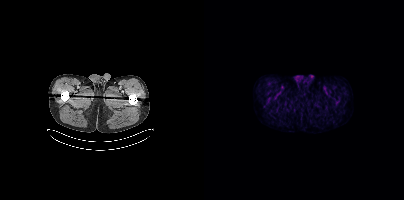
Findings: Negative for PSMA-avid disease on this slice.
- Left: CT. Right: PSMA PET, same axial level, [18F]PSMA-1007 tracer
- slice 38 of 454
- PET matrix 200×200, 4.1 mm in-plane voxel size